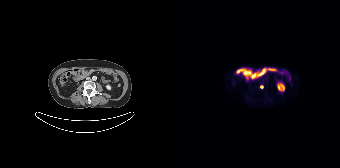
- Left: CT. Right: PSMA PET, same axial level, 18F tracer
- PET matrix 168×168, 4.1 mm in-plane voxel size
Findings: Coordinates are pixels of the whole 340×168 image, on the PET (right) panel. Small PSMA-avid focus (2 to 4 PET voxels across) near (center x, center y): (261, 86).